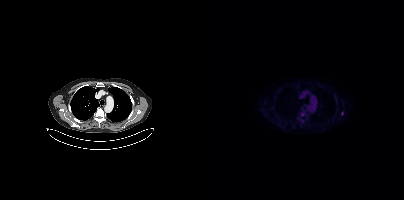
Only PSMA-avid lesion pieces thinner than 2 PET voxels on this slice (not listed).